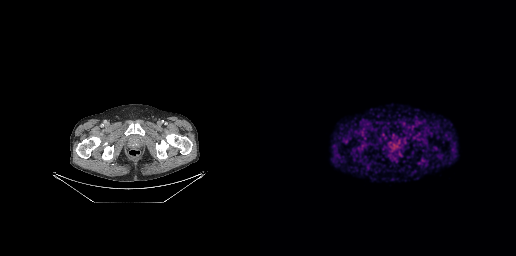
Negative for PSMA-avid disease on this slice.